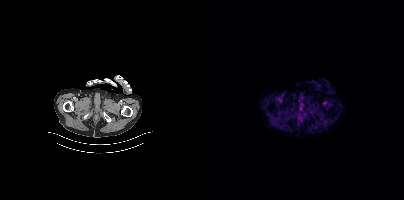
No PSMA-avid tumor lesions on this slice.